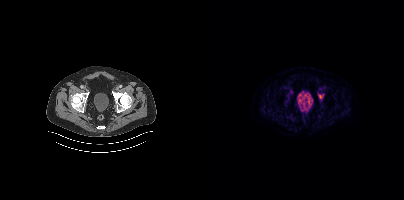
Paired axial CT (left) and PSMA PET (right), 18F tracer. Coordinates are pixels of the whole 404×200 image, on the PET (right) panel. PSMA-avid tumor lesion bounding box (x1, y1, x2, y2): x1=318 y1=94 x2=323 y2=99.